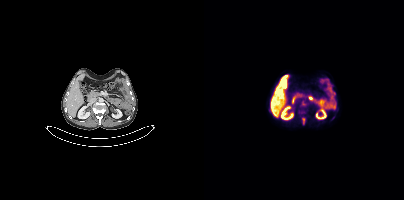
Findings: Coordinates are pixels of the whole 404×200 image, on the PET (right) panel. Small PSMA-avid focus (2 to 4 PET voxels across) near (center x, center y): (303, 103).
Technique: Left: CT. Right: PSMA PET, same axial level, [18F]PSMA-1007 tracer.